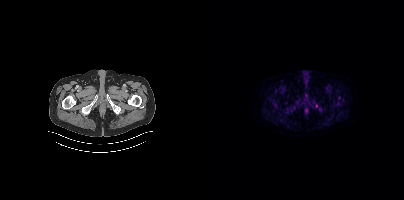
modality: PSMA PET/CT | tracer: 18F | view: axial
No PSMA-avid tumor lesions on this slice.